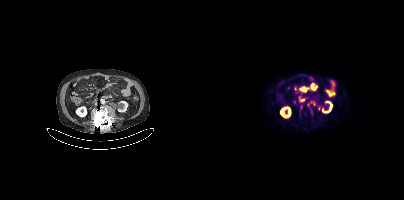
{"modality":"PSMA PET/CT","view":"axial","tracer":"[18F]PSMA-1007","image_size":[404,200],"boxes_on":"pet_panel","coord_format":"x0,y0,x1,y1","partial":true,"lesion_bboxes":[[311,84,316,90],[307,104,312,114],[302,87,306,91],[300,105,302,111]],"small_foci_centers":[[295,88],[296,92]]}